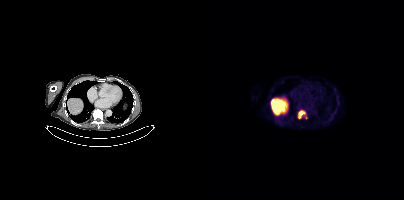
- Left: CT. Right: PSMA PET, same axial level, 18F tracer
- acquired on Siemens Biograph mCT Flow 20
Findings: Coordinates are pixels of the whole 404×200 image, on the PET (right) panel. PSMA-avid tumor lesion bounding box (x1, y1, x2, y2): x1=298 y1=110 x2=307 y2=118.